Paired axial CT (left) and PSMA PET (right), [18F]PSMA-1007 tracer.
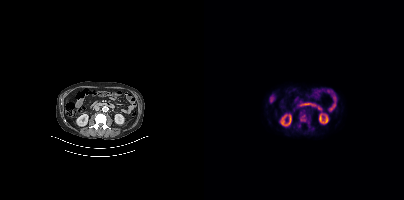
Coordinates are pixels of the whole 404×200 image, on the PET (right) panel. (showing 2 of 4 foci) PSMA-avid tumor lesion bounding box (x1, y1, x2, y2): x1=299 y1=112 x2=309 y2=123. Small PSMA-avid focus (2 to 4 PET voxels across) near (center x, center y): (299, 125).